Technique: Left: CT. Right: PSMA PET, same axial level, 18F-PSMA tracer. slice position z = -640 mm.
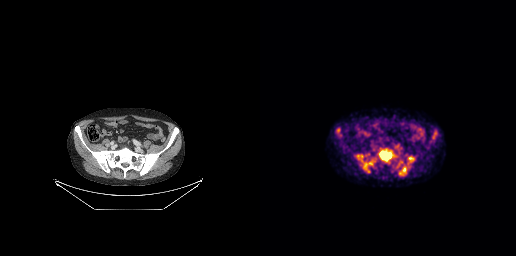
Findings: Coordinates are pixels of the whole 516×256 image, on the PET (right) panel. PSMA-avid tumor lesion bounding boxes (x1, y1, x2, y2): x1=399 y1=156 x2=414 y2=175; x1=356 y1=154 x2=373 y2=172; x1=379 y1=150 x2=392 y2=161; x1=397 y1=160 x2=403 y2=167.